Paired axial CT (left) and PSMA PET (right), [18F]PSMA-1007 tracer.
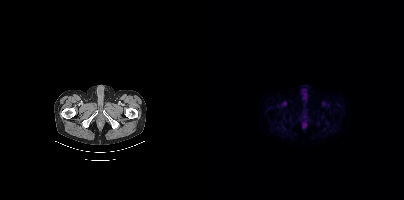
No PSMA-avid tumor lesions on this slice.